Technique: Two-panel axial: CT | PSMA PET, 18F-PSMA tracer. slice position z = 44 mm.
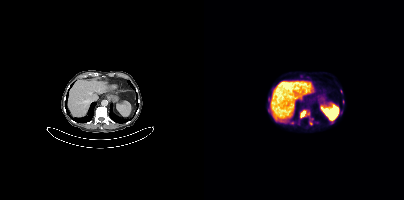
Findings: Coordinates are pixels of the whole 404×200 image, on the PET (right) panel. PSMA-avid tumor lesion bounding box (x1, y1, x2, y2): x1=300 y1=110 x2=309 y2=118. Small PSMA-avid focus (2 to 4 PET voxels across) near (center x, center y): (311, 123).